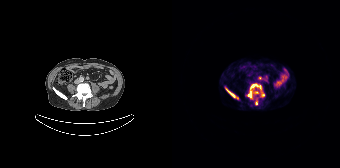
Technique: Left: CT. Right: PSMA PET, same axial level, 68Ga-PSMA tracer. acquired on Siemens Biograph 64-4R TruePoint. slice position z = -698 mm.
Findings: Coordinates are pixels of the whole 340×168 image, on the PET (right) panel. (showing 4 of 5 foci) PSMA-avid tumor lesion bounding boxes (x1, y1, x2, y2): x1=251 y1=84 x2=260 y2=88 / x1=248 y1=91 x2=251 y2=97 / x1=227 y1=90 x2=234 y2=97. Small PSMA-avid focus (2 to 4 PET voxels across) near (center x, center y): (256, 103).